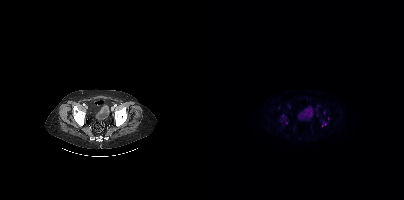
- Left: CT. Right: PSMA PET, same axial level, [18F]PSMA-1007 tracer
- acquired on Siemens Biograph mCT Flow 20
Findings: Only PSMA-avid lesion pieces thinner than 2 PET voxels on this slice (not listed).